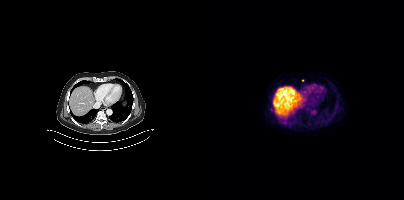
Findings: Coordinates are pixels of the whole 404×200 image, on the PET (right) panel. Small PSMA-avid focus (2 to 4 PET voxels across) near (center x, center y): (302, 80).
- Paired axial CT (left) and PSMA PET (right), 18F-PSMA tracer
- slice 245 of 393
- PET matrix 200×200, 4.1 mm in-plane voxel size